- Left: CT. Right: PSMA PET, same axial level, 18F tracer
- PET matrix 200×200, 4.1 mm in-plane voxel size
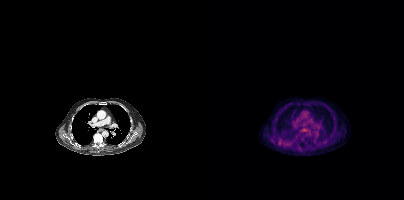
Findings: Only PSMA-avid lesion pieces thinner than 2 PET voxels on this slice (not listed).